- Two-panel axial: CT | PSMA PET, 18F tracer
- PET matrix 200×200, 4.1 mm in-plane voxel size
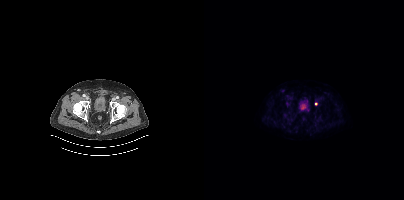
Findings: Coordinates are pixels of the whole 404×200 image, on the PET (right) panel. Small PSMA-avid focus (2 to 4 PET voxels across) near (center x, center y): (316, 103).